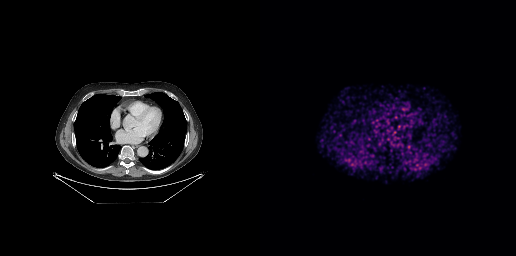
- Left: CT. Right: PSMA PET, same axial level, 68Ga tracer
- acquired on GE Discovery 690
- PET matrix 256×256, 2.7 mm in-plane voxel size
Findings: Negative for PSMA-avid disease on this slice.